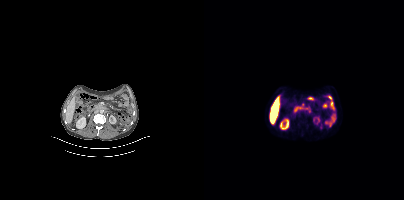
Technique: Left: CT. Right: PSMA PET, same axial level, 18F tracer. acquired on Siemens Biograph mCT Flow 20. slice 194 of 435.
Findings: Coordinates are pixels of the whole 404×200 image, on the PET (right) panel. PSMA-avid tumor lesion bounding box (x1, y1, x2, y2): x1=301 y1=103 x2=311 y2=113.